Left: CT. Right: PSMA PET, same axial level, [18F]PSMA-1007 tracer.
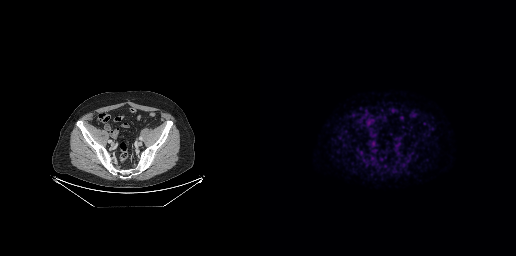
Coordinates are pixels of the whole 516×256 image, on the PET (right) panel. PSMA-avid tumor lesion bounding boxes:
| # | x0 | y0 | x1 | y1 |
|---|---|---|---|---|
| 1 | 395 | 143 | 400 | 149 |